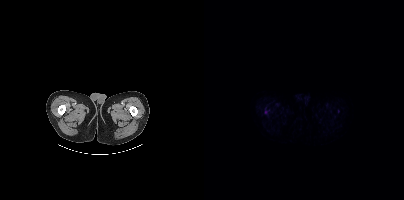
{"modality":"PSMA PET/CT","view":"axial","tracer":"[18F]PSMA-1007","image_size":[404,200],"boxes_on":"pet_panel","coord_format":"x0,y0,x1,y1","lesion_bboxes":[],"small_foci_centers":[[265,112]]}